Paired axial CT (left) and PSMA PET (right), 18F tracer. Acquired on Siemens Biograph mCT Flow 20. PET matrix 200×200, 4.1 mm in-plane voxel size.
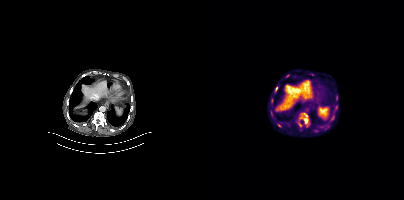
Coordinates are pixels of the whole 404×200 image, on the PET (right) panel. PSMA-avid tumor lesion bounding boxes (partial; 1 more focus not listed):
| # | x0 | y0 | x1 | y1 |
|---|---|---|---|---|
| 1 | 299 | 113 | 307 | 124 |
Small PSMA-avid focus (2 to 4 PET voxels across) near (center x, center y): (300, 124).